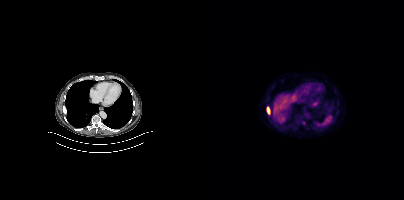
Coordinates are pixels of the whole 404×200 image, on the PET (right) panel. PSMA-avid tumor lesion bounding box (x0,y0,x1,y1): [267,107,269,114].